Technique: Two-panel axial: CT | PSMA PET, [18F]PSMA-1007 tracer. acquired on Siemens Biograph mCT Flow 20. slice position z = -810 mm. PET matrix 200×200, 4.1 mm in-plane voxel size.
Note: A rectangle over the head was blacked out to remove identifiable facial features.
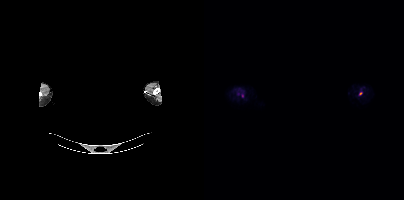
Findings: Coordinates are pixels of the whole 404×200 image, on the PET (right) panel. Small PSMA-avid focus (2 to 4 PET voxels across) near (center x, center y): (360, 93).